modality: PSMA PET/CT | tracer: [68Ga]Ga-PSMA-11 | view: axial | PET matrix: 256×256 | de-identification: face masked with black rectangle
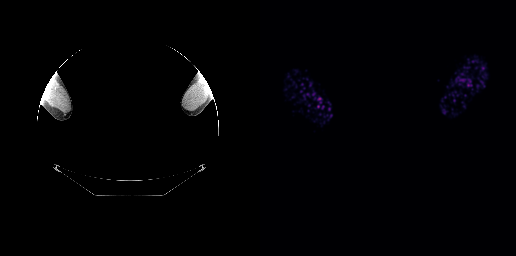
Negative for PSMA-avid disease on this slice.